Paired axial CT (left) and PSMA PET (right), 18F tracer. Acquired on Siemens Biograph mCT Flow 20.
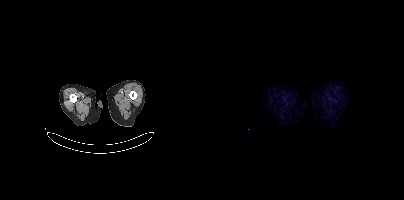
Negative for PSMA-avid disease on this slice.